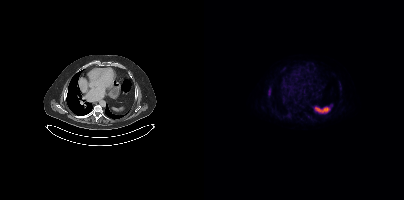
Findings: Coordinates are pixels of the whole 404×200 image, on the PET (right) panel. PSMA-avid tumor lesion bounding box (x0,y0,x1,y1): [268,89,270,95].
- Left: CT. Right: PSMA PET, same axial level, 18F tracer